- Left: CT. Right: PSMA PET, same axial level, 18F tracer
- slice position z = -820 mm
- the head region is masked for de-identification
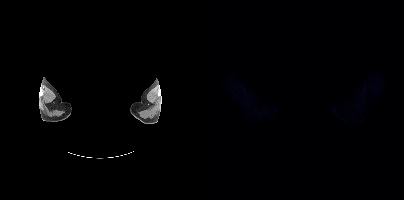
Findings: Negative for PSMA-avid disease on this slice.